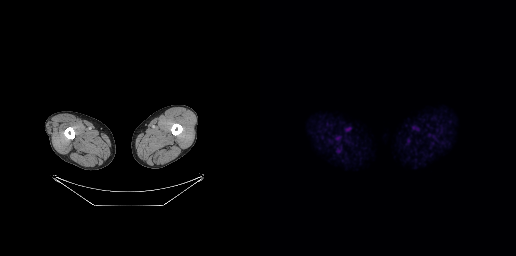
No tumor lesions annotated on this slice.
modality: PSMA PET/CT | tracer: 18F-PSMA | view: axial